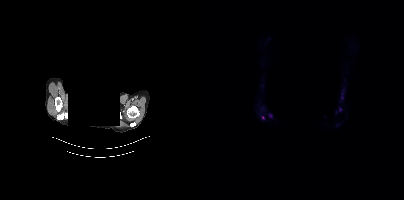
Coordinates are pixels of the whole 404×200 image, on the PET (right) panel. PSMA-avid tumor lesion bounding box (x0,y0,x1,y1): [261,115,264,119]. Small PSMA-avid focus (2 to 4 PET voxels across) near (center x, center y): (270, 115).
modality: PSMA PET/CT | tracer: [18F]PSMA-1007 | view: axial | PET matrix: 200×200 | redaction: privacy mask over head